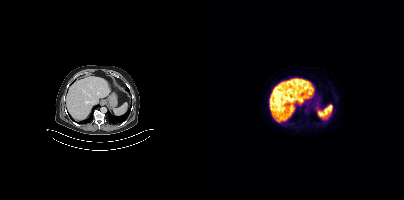
Findings: No tumor lesions annotated on this slice.
- Two-panel axial: CT | PSMA PET, 18F tracer
- acquired on Siemens Biograph mCT Flow 20
- slice 226 of 389
- PET matrix 200×200, 4.1 mm in-plane voxel size